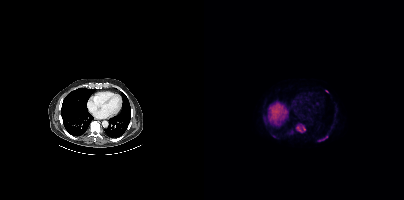
Coordinates are pixels of the whole 404×200 image, on the PET (right) panel. (showing 3 of 4 foci) PSMA-avid tumor lesion bounding boxes (x0, y0)-(x1, y1): (296, 124)-(305, 132); (318, 136)-(326, 141). Small PSMA-avid focus (2 to 4 PET voxels across) near (center x, center y): (326, 90).